- Paired axial CT (left) and PSMA PET (right), [68Ga]Ga-PSMA-11 tracer
- slice 263 of 263
- a rectangle over the head was blacked out to remove identifiable facial features
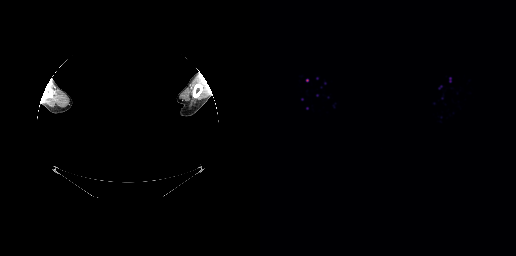
Findings: This slice has no annotated PSMA-avid lesion.